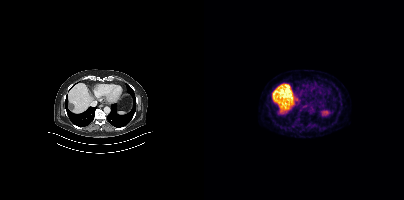
Findings: Only PSMA-avid lesion pieces thinner than 2 PET voxels on this slice (not listed).
- Left: CT. Right: PSMA PET, same axial level, 68Ga tracer
- slice 277 of 450
- PET matrix 200×200, 4.1 mm in-plane voxel size